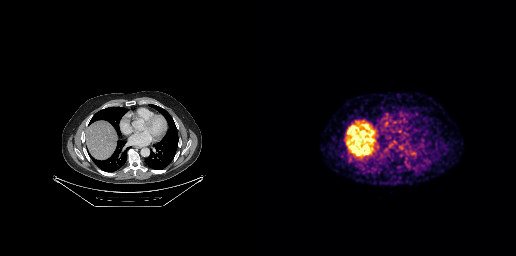
No PSMA-avid tumor lesions on this slice.